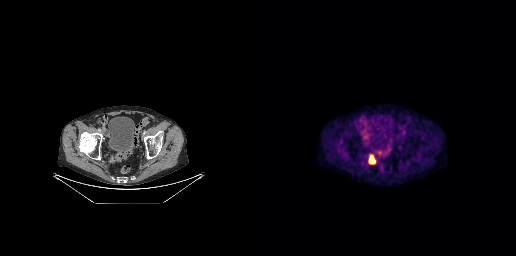
Technique: Left: CT. Right: PSMA PET, same axial level, [18F]PSMA-1007 tracer. slice 64 of 263. PET matrix 256×256, 2.7 mm in-plane voxel size.
Findings: Coordinates are pixels of the whole 516×256 image, on the PET (right) panel. PSMA-avid tumor lesion bounding box (x0,y0,x1,y1): [369,155,375,163].